Left: CT. Right: PSMA PET, same axial level, 68Ga-PSMA tracer. Slice position z = -409 mm.
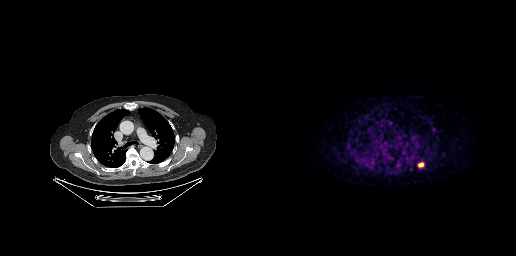
Coordinates are pixels of the whole 516×256 image, on the PET (right) panel. PSMA-avid tumor lesion bounding boxes:
| # | x0 | y0 | x1 | y1 |
|---|---|---|---|---|
| 1 | 419 | 163 | 423 | 166 |